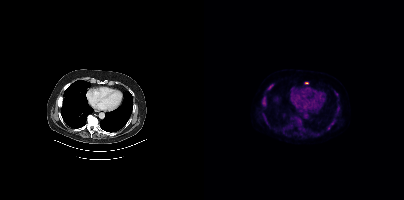
- Paired axial CT (left) and PSMA PET (right), 18F tracer
- acquired on Siemens Biograph mCT Flow 20
Findings: Coordinates are pixels of the whole 404×200 image, on the PET (right) panel. (showing 3 of 4 foci) PSMA-avid tumor lesion bounding boxes (x0,y0,x1,y1): [262,98,265,105] [268,84,273,89]. Small PSMA-avid focus (2 to 4 PET voxels across) near (center x, center y): (306, 82).